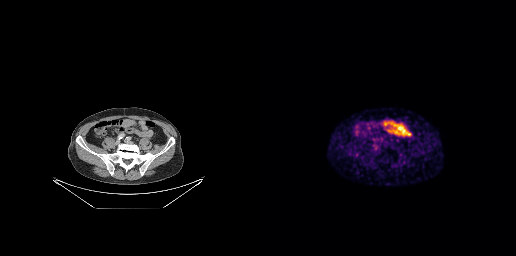
Coordinates are pixels of the whole 516×256 image, on the PET (right) panel. PSMA-avid tumor lesion bounding box (x1, y1, x2, y2): x1=373 y1=145 x2=377 y2=149.